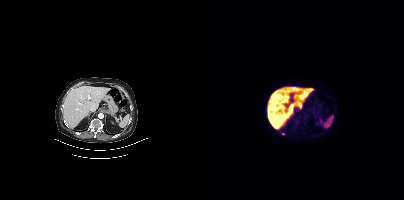
Coordinates are pixels of the whole 404×200 image, on the PET (right) panel. Small PSMA-avid focus (2 to 4 PET voxels across) near (center x, center y): (283, 133).